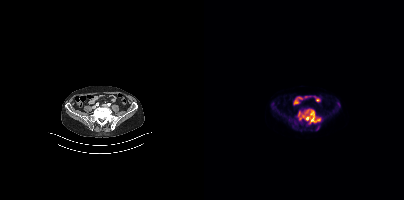
Coordinates are pixels of the whole 404×200 image, on the PET (right) panel. (showing 3 of 4 foci) PSMA-avid tumor lesion bounding boxes (x1, y1, x2, y2): x1=297 y1=109 x2=321 y2=124 | x1=337 y1=102 x2=340 y2=106. Small PSMA-avid focus (2 to 4 PET voxels across) near (center x, center y): (296, 123). Left: CT. Right: PSMA PET, same axial level, 18F tracer.